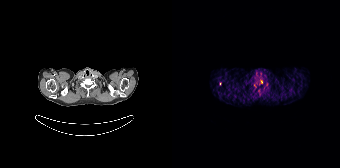
Coordinates are pixels of the whole 340×168 image, on the PET (right) panel. (showing 2 of 3 foci) Small PSMA-avid foci (2 to 4 PET voxels across) near (center x, center y): (261, 81); (220, 83).